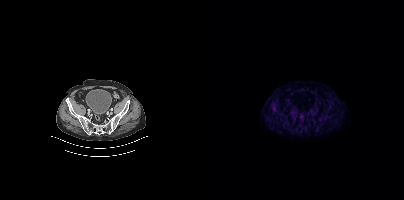
Negative for PSMA-avid disease on this slice.